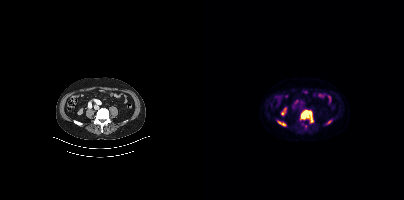
Coordinates are pixels of the whole 404×200 image, on the PET (right) panel. PSMA-avid tumor lesion bounding boxes (x0, y0)-(x1, y1): (301, 110)-(313, 122) / (278, 121)-(285, 125). Small PSMA-avid focus (2 to 4 PET voxels across) near (center x, center y): (329, 121).